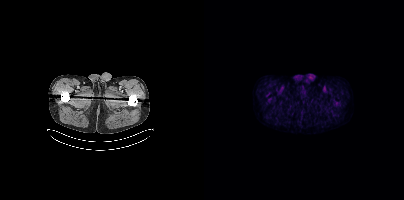
- Left: CT. Right: PSMA PET, same axial level, 18F-PSMA tracer
- acquired on Siemens Biograph mCT Flow 20
- slice position z = 1050 mm
- PET matrix 200×200, 4.1 mm in-plane voxel size
Findings: No PSMA-avid tumor lesions on this slice.